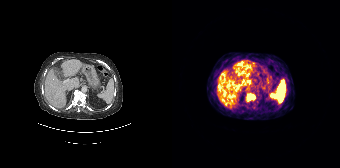
Two-panel axial: CT | PSMA PET, 68Ga tracer.
Coordinates are pixels of the whole 340×168 image, on the PET (right) panel. PSMA-avid tumor lesion bounding boxes:
| # | x0 | y0 | x1 | y1 |
|---|---|---|---|---|
| 1 | 247 | 93 | 255 | 101 |